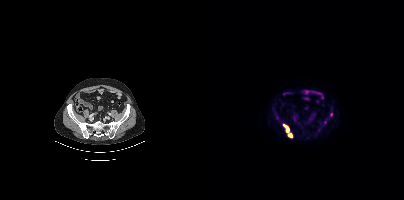
modality: PSMA PET/CT | tracer: 18F | view: axial | PET matrix: 200×200
Coordinates are pixels of the whole 404×200 image, on the PET (right) panel. (showing 1 of 2 foci) PSMA-avid tumor lesion bounding box (x1, y1, x2, y2): x1=283 y1=124 x2=292 y2=137.